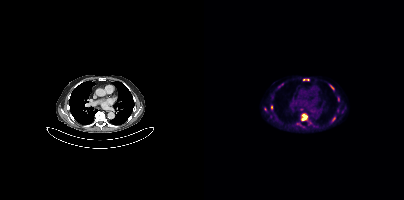
- Left: CT. Right: PSMA PET, same axial level, [18F]PSMA-1007 tracer
- acquired on Siemens Biograph mCT Flow 20
- slice position z = 148 mm
Findings: Coordinates are pixels of the whole 404×200 image, on the PET (right) panel. (showing 6 of 7 foci) PSMA-avid tumor lesion bounding boxes (x1, y1, x2, y2): x1=301 y1=113 x2=307 y2=120 | x1=330 y1=85 x2=333 y2=89. Small PSMA-avid foci (2 to 4 PET voxels across) near (center x, center y): (271, 107) | (304, 79) | (307, 79) | (338, 99).